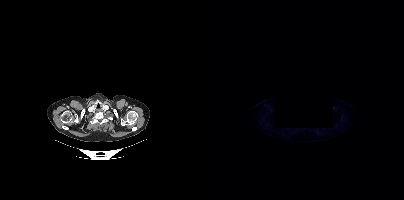
Findings: No PSMA-avid tumor lesions on this slice.
Technique: Paired axial CT (left) and PSMA PET (right), [18F]PSMA-1007 tracer. acquired on Siemens Biograph mCT Flow 20.
Note: A rectangular region was set to black for de-identification.